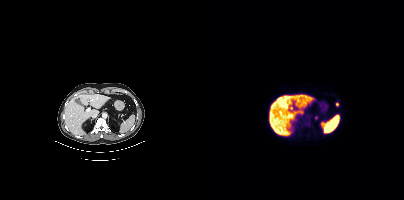
Coordinates are pixels of the whole 404×200 image, on the PET (right) panel. Small PSMA-avid foci (2 to 4 PET voxels across) near (center x, center y): (337, 104) | (316, 117).